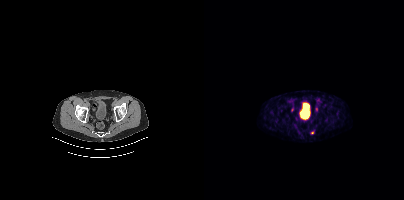
Coordinates are pixels of the whole 404×200 image, on the PET (right) panel. (showing 1 of 2 foci) Small PSMA-avid focus (2 to 4 PET voxels across) near (center x, center y): (312, 132). Paired axial CT (left) and PSMA PET (right), 68Ga tracer. Acquired on Siemens Biograph mCT Flow 20.